- Two-panel axial: CT | PSMA PET, 18F-PSMA tracer
- acquired on Siemens Biograph 64-4R TruePoint
- slice position z = -1346 mm
- PET matrix 168×168, 4.1 mm in-plane voxel size
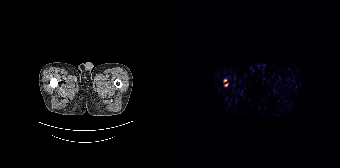
Findings: Coordinates are pixels of the whole 340×168 image, on the PET (right) panel. PSMA-avid tumor lesion bounding box (x1, y1, x2, y2): x1=224 y1=83 x2=228 y2=86. Small PSMA-avid focus (2 to 4 PET voxels across) near (center x, center y): (224, 80).